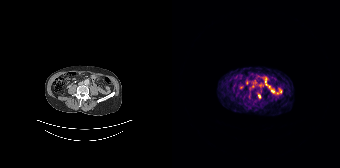
Technique: Left: CT. Right: PSMA PET, same axial level, 68Ga tracer. PET matrix 168×168, 4.1 mm in-plane voxel size.
Findings: Coordinates are pixels of the whole 340×168 image, on the PET (right) panel. Small PSMA-avid foci (2 to 4 PET voxels across) near (center x, center y): (259, 96) (252, 86).